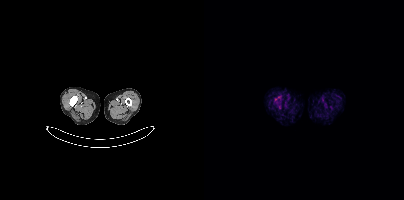
This slice has no annotated PSMA-avid lesion. Two-panel axial: CT | PSMA PET, 18F tracer. PET matrix 200×200, 4.1 mm in-plane voxel size.